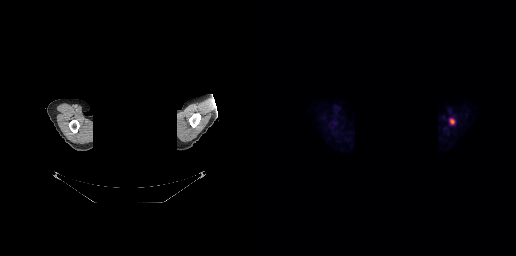
- Left: CT. Right: PSMA PET, same axial level, 18F tracer
- acquired on GE Discovery 690
- slice 271 of 299
- an anonymization step blacked out a rectangle over the head in this scan
Findings: Coordinates are pixels of the whole 516×256 image, on the PET (right) panel. PSMA-avid tumor lesion bounding box (x0,y0,x1,y1): [449,118,455,125].